Two-panel axial: CT | PSMA PET, [68Ga]Ga-PSMA-11 tracer. Acquired on Siemens Biograph 64-4R TruePoint. PET matrix 168×168, 4.1 mm in-plane voxel size.
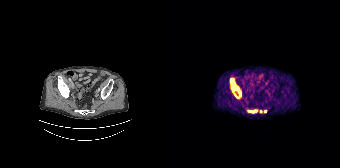
Coordinates are pixels of the whole 340×168 image, on the PET (right) panel. PSMA-avid tumor lesion bounding boxes (partial; 4 more foci not listed):
| # | x0 | y0 | x1 | y1 |
|---|---|---|---|---|
| 1 | 230 | 79 | 238 | 89 |
| 2 | 248 | 110 | 256 | 112 |
Small PSMA-avid foci (2 to 4 PET voxels across) near (center x, center y): (265, 111); (260, 111).